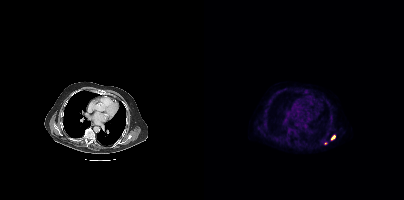
Coordinates are pixels of the whole 404×200 image, on the PET (right) panel. (showing 1 of 2 foci) PSMA-avid tumor lesion bounding box (x0, y0)-(x1, y1): (331, 135)-(335, 139).
modality: PSMA PET/CT | tracer: 18F | view: axial